Two-panel axial: CT | PSMA PET, [18F]PSMA-1007 tracer. PET matrix 200×200, 4.1 mm in-plane voxel size.
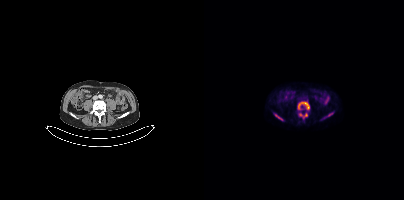
Coordinates are pixels of the whole 404×200 image, on the PET (right) panel. PSMA-avid tumor lesion bounding boxes (x0, y0)-(x1, y1): (298, 101)-(309, 109) | (299, 113)-(307, 118) | (275, 114)-(282, 120) | (328, 113)-(332, 115).